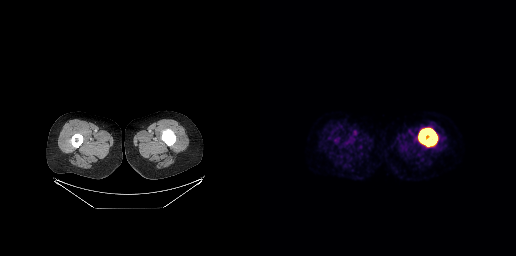
Paired axial CT (left) and PSMA PET (right), 18F-PSMA tracer. Acquired on GE Discovery 690. Slice 104 of 371.
Coordinates are pixels of the whole 516×256 image, on the PET (right) panel. PSMA-avid tumor lesion bounding boxes:
| # | x0 | y0 | x1 | y1 |
|---|---|---|---|---|
| 1 | 419 | 128 | 437 | 146 |